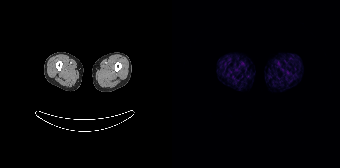
This slice has no annotated PSMA-avid lesion.